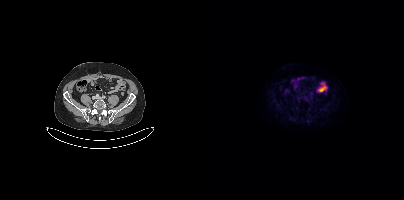
{"modality":"PSMA PET/CT","view":"axial","tracer":"[18F]PSMA-1007","image_size":[404,200],"boxes_on":"pet_panel","coord_format":"x0,y0,x1,y1","psma_avid_lesions":false}